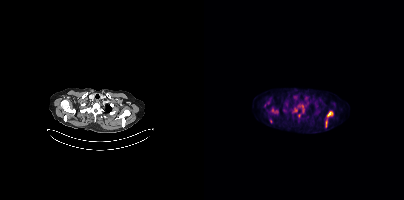
Coordinates are pixels of the whole 404×200 image, on the PET (right) panel. PSMA-avid tumor lesion bounding boxes (partial; 1 more focus not listed):
| # | x0 | y0 | x1 | y1 |
|---|---|---|---|---|
| 1 | 327 | 111 | 333 | 117 |
| 2 | 326 | 119 | 327 | 126 |
Small PSMA-avid foci (2 to 4 PET voxels across) near (center x, center y): (296, 109); (272, 110); (302, 106); (303, 110).
Paired axial CT (left) and PSMA PET (right), 18F-PSMA tracer. PET matrix 200×200, 4.1 mm in-plane voxel size.